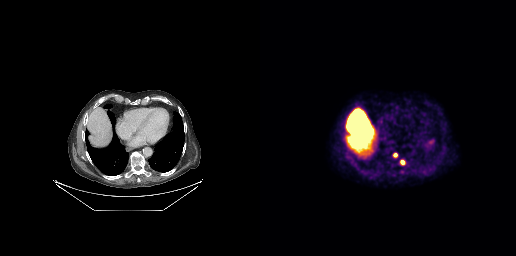
Paired axial CT (left) and PSMA PET (right), [18F]PSMA-1007 tracer. Slice 196 of 299.
Coordinates are pixels of the whole 516×256 image, on the PET (right) panel. PSMA-avid tumor lesion bounding boxes:
| # | x0 | y0 | x1 | y1 |
|---|---|---|---|---|
| 1 | 401 | 160 | 404 | 164 |
| 2 | 393 | 153 | 397 | 156 |